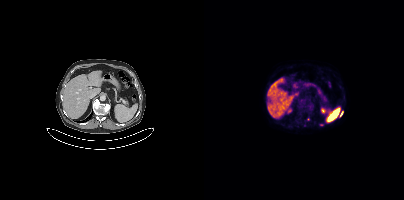
Coordinates are pixels of the whole 404×200 image, on the PET (right) panel. (showing 1 of 2 foci) PSMA-avid tumor lesion bounding box (x0,y0,x1,y1): [340,112,342,116].